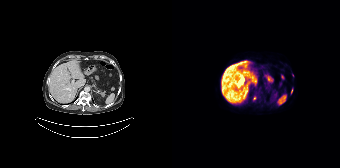
Coordinates are pixels of the whole 340×168 image, on the PET (right) panel. PSMA-avid tumor lesion bounding box (x0, y0)-(x1, y1): (291, 89)-(292, 93). Small PSMA-avid foci (2 to 4 PET voxels across) near (center x, center y): (254, 98) / (292, 75).